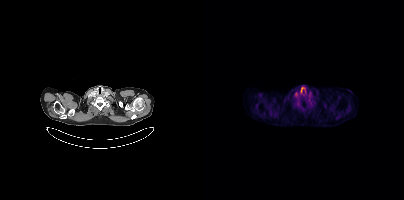
No tumor lesions annotated on this slice.